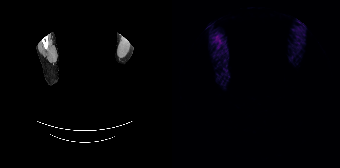
Negative for PSMA-avid disease on this slice.
Head region blanked for anonymization (face removed).